Left: CT. Right: PSMA PET, same axial level, [18F]PSMA-1007 tracer. Slice position z = -892 mm. PET matrix 200×200, 4.1 mm in-plane voxel size.
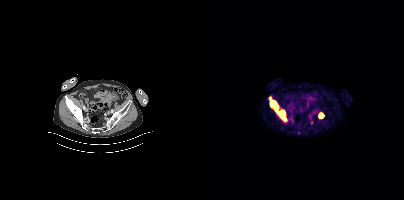
Coordinates are pixels of the whole 404×200 image, on the PET (right) panel. PSMA-avid tumor lesion bounding boxes (partial; 1 more focus not listed):
| # | x0 | y0 | x1 | y1 |
|---|---|---|---|---|
| 1 | 269 | 96 | 287 | 121 |
| 2 | 318 | 113 | 323 | 118 |